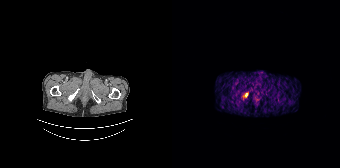
Coordinates are pixels of the whole 340×168 image, on the PET (right) panel. Small PSMA-avid focus (2 to 4 PET voxels across) near (center x, center y): (246, 94).